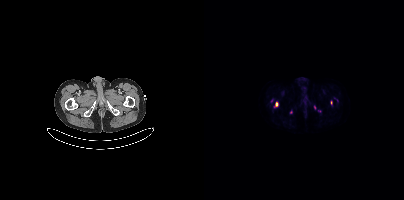
Coordinates are pixels of the whole 404×200 image, on the PET (right) panel. (showing 4 of 6 foci) Small PSMA-avid foci (2 to 4 PET voxels across) near (center x, center y): (314, 107) / (276, 104) / (331, 102) / (290, 111).